Technique: Left: CT. Right: PSMA PET, same axial level, 68Ga tracer. acquired on Siemens Biograph 64-4R TruePoint. slice position z = -789 mm. PET matrix 168×168, 4.1 mm in-plane voxel size.
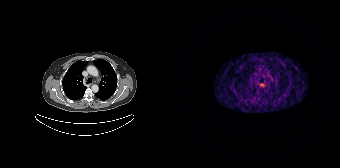
Findings: Negative for PSMA-avid disease on this slice.